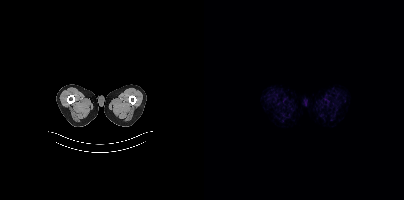
Left: CT. Right: PSMA PET, same axial level, [18F]PSMA-1007 tracer. Acquired on Siemens Biograph mCT Flow 20. This slice has no annotated PSMA-avid lesion.